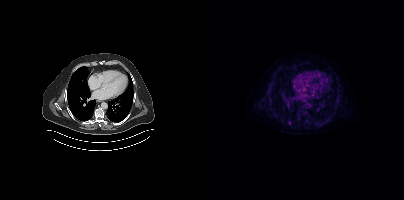
Only PSMA-avid lesion pieces thinner than 2 PET voxels on this slice (not listed). Left: CT. Right: PSMA PET, same axial level, 18F-PSMA tracer. PET matrix 200×200, 4.1 mm in-plane voxel size.